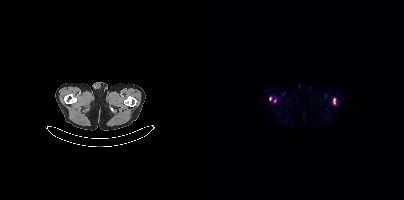
- Two-panel axial: CT | PSMA PET, 18F-PSMA tracer
- slice 23 of 403
Findings: Coordinates are pixels of the whole 404×200 image, on the PET (right) panel. PSMA-avid tumor lesion bounding box (x0, y0)-(x1, y1): (333, 98)-(335, 104). Small PSMA-avid foci (2 to 4 PET voxels across) near (center x, center y): (270, 98) | (275, 100).